Technique: Paired axial CT (left) and PSMA PET (right), [18F]PSMA-1007 tracer. acquired on Siemens Biograph mCT Flow 20. PET matrix 200×200, 4.1 mm in-plane voxel size.
Note: Any black rectangle over the head is a privacy mask, not anatomy.
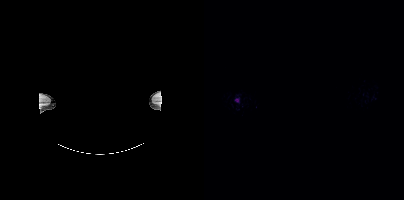
Findings: Coordinates are pixels of the whole 404×200 image, on the PET (right) panel. (showing 1 of 4 foci) PSMA-avid tumor lesion bounding box (x0, y0)-(x1, y1): (234, 97)-(239, 103).